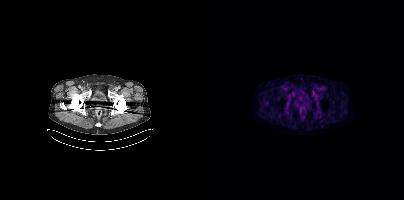
Negative for PSMA-avid disease on this slice. Left: CT. Right: PSMA PET, same axial level, [18F]PSMA-1007 tracer. Slice position z = 1136 mm. PET matrix 200×200, 4.1 mm in-plane voxel size.